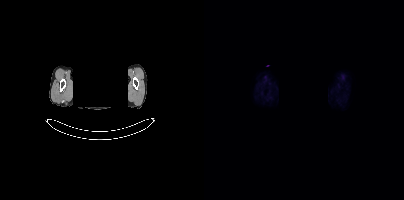
Left: CT. Right: PSMA PET, same axial level, 18F tracer. Acquired on Siemens Biograph mCT Flow 20. Head region blanked for anonymization (face removed). No PSMA-avid tumor lesions on this slice.